modality: PSMA PET/CT | tracer: 68Ga-PSMA | view: axial | PET matrix: 200×200
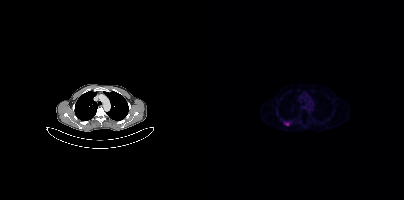
Coordinates are pixels of the whole 404×200 image, on the PET (right) panel. PSMA-avid tumor lesion bounding box (x0,y0,x1,y1): [284,122,289,125].